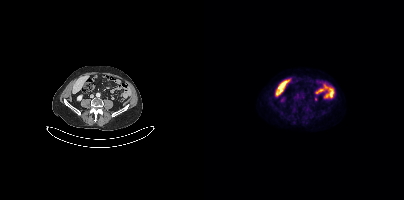
Technique: Paired axial CT (left) and PSMA PET (right), [18F]PSMA-1007 tracer. acquired on Siemens Biograph mCT Flow 20. slice position z = -767 mm.
Findings: This slice has no annotated PSMA-avid lesion.